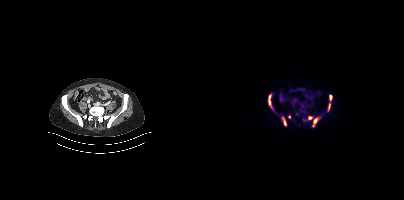
modality: PSMA PET/CT | tracer: [18F]PSMA-1007 | view: axial | PET matrix: 200×200
Coordinates are pixels of the whole 404×200 image, on the PET (right) panel. PSMA-avid tumor lesion bounding boxes (x1, y1, x2, y2): x1=282 y1=117 x2=286 y2=125 / x1=268 y1=100 x2=271 y2=107 / x1=313 y1=118 x2=317 y2=123 / x1=329 y1=95 x2=332 y2=100 / x1=328 y1=104 x2=330 y2=110. Small PSMA-avid foci (2 to 4 PET voxels across) near (center x, center y): (309, 117) / (289, 116) / (270, 96) / (304, 119) / (313, 125).